Any black rectangle over the head is a privacy mask, not anatomy. Paired axial CT (left) and PSMA PET (right), 18F-PSMA tracer. Slice position z = -872 mm. PET matrix 200×200, 4.1 mm in-plane voxel size.
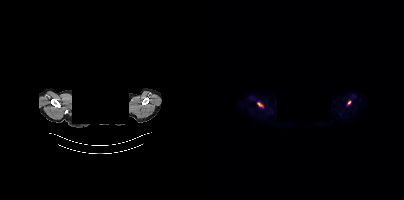
Coordinates are pixels of the whole 404×200 image, on the PET (right) panel. PSMA-avid tumor lesion bounding box (x1, y1, x2, y2): x1=258 y1=103 x2=262 y2=106. Small PSMA-avid focus (2 to 4 PET voxels across) near (center x, center y): (349, 102).